Technique: Two-panel axial: CT | PSMA PET, [68Ga]Ga-PSMA-11 tracer. acquired on GE Discovery 690. slice position z = -868 mm.
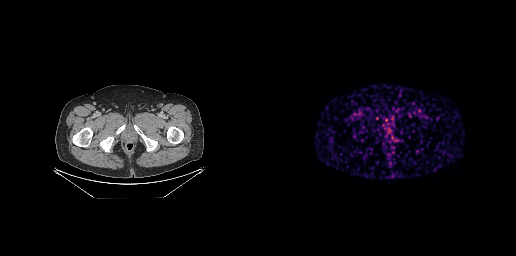
Findings: Negative for PSMA-avid disease on this slice.